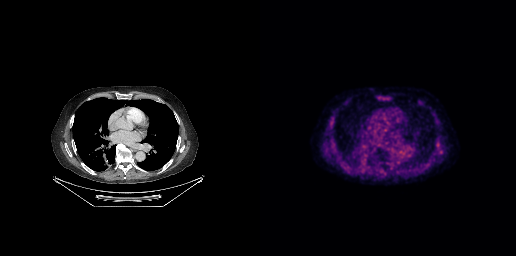
Negative for PSMA-avid disease on this slice.